Technique: Two-panel axial: CT | PSMA PET, 18F tracer. acquired on Siemens Biograph mCT Flow 20.
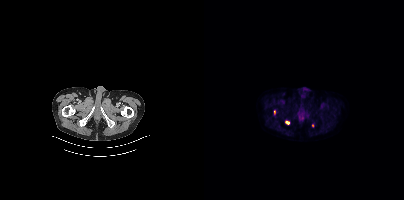
Findings: Coordinates are pixels of the whole 404×200 image, on the PET (right) panel. PSMA-avid tumor lesion bounding box (x0, y0)-(x1, y1): (274, 110)-(275, 114). Small PSMA-avid foci (2 to 4 PET voxels across) near (center x, center y): (287, 122) | (312, 125).